- Paired axial CT (left) and PSMA PET (right), 18F-PSMA tracer
- acquired on Siemens Biograph mCT Flow 20
- slice position z = -1391 mm
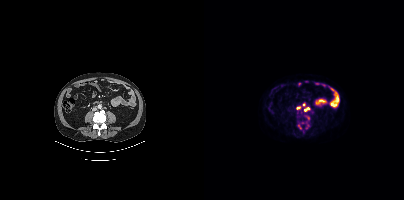
Findings: Coordinates are pixels of the whole 404×200 image, on the PET (right) panel. (showing 3 of 5 foci) PSMA-avid tumor lesion bounding boxes (x0, y0)-(x1, y1): (304, 107)-(310, 111) / (296, 106)-(300, 109). Small PSMA-avid focus (2 to 4 PET voxels across) near (center x, center y): (304, 104).